- Two-panel axial: CT | PSMA PET, [18F]PSMA-1007 tracer
- acquired on Siemens Biograph mCT Flow 20
- slice 19 of 373
- PET matrix 200×200, 4.1 mm in-plane voxel size
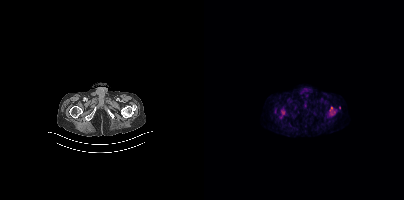
Findings: Coordinates are pixels of the whole 404×200 image, on the PET (right) panel. PSMA-avid tumor lesion bounding boxes (x0, y0)-(x1, y1): (330, 107)-(335, 115); (281, 110)-(284, 114). Small PSMA-avid foci (2 to 4 PET voxels across) near (center x, center y): (339, 107); (280, 117).